modality: PSMA PET/CT | tracer: [18F]PSMA-1007 | view: axial
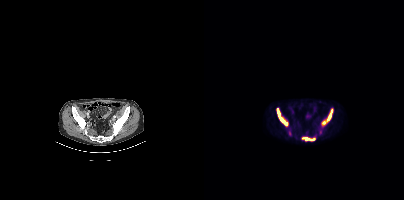
Coordinates are pixels of the whole 404×200 image, on the PET (right) panel. (showing 3 of 6 foci) PSMA-avid tumor lesion bounding boxes (x0, y0)-(x1, y1): (321, 109)-(332, 125); (277, 108)-(287, 126); (305, 138)-(314, 140).